Technique: Paired axial CT (left) and PSMA PET (right), [18F]PSMA-1007 tracer. acquired on Siemens Biograph mCT Flow 20.
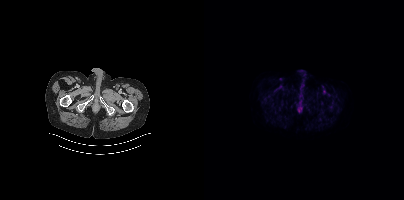
Findings: Negative for PSMA-avid disease on this slice.